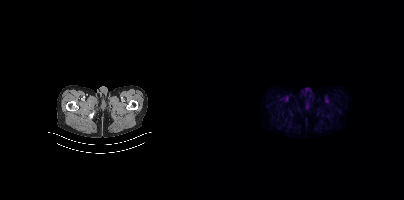
Two-panel axial: CT | PSMA PET, 18F tracer. PET matrix 200×200, 4.1 mm in-plane voxel size. No PSMA-avid tumor lesions on this slice.